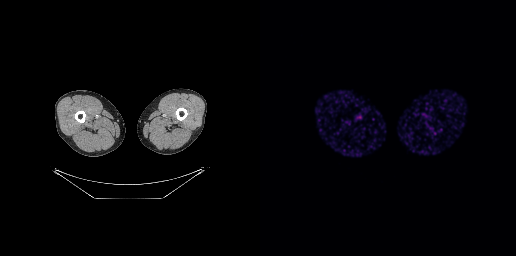
Technique: Left: CT. Right: PSMA PET, same axial level, 68Ga-PSMA tracer. slice 15 of 299. PET matrix 256×256, 2.7 mm in-plane voxel size.
Findings: This slice has no annotated PSMA-avid lesion.